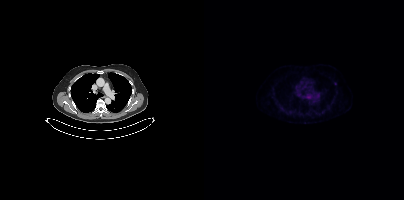
Findings: Coordinates are pixels of the whole 404×200 image, on the PET (right) panel. Small PSMA-avid focus (2 to 4 PET voxels across) near (center x, center y): (335, 83).
- Left: CT. Right: PSMA PET, same axial level, 68Ga-PSMA tracer
- acquired on Siemens Biograph mCT Flow 20